Any black rectangle over the head is a privacy mask, not anatomy. Paired axial CT (left) and PSMA PET (right), 68Ga-PSMA tracer.
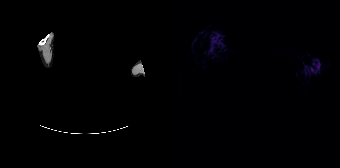
Negative for PSMA-avid disease on this slice.